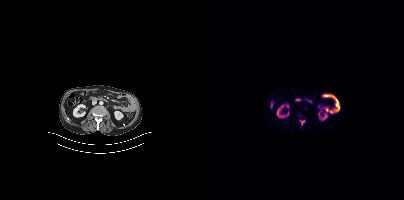
Coordinates are pixels of the whole 404×200 image, on the PET (right) panel. Small PSMA-avid focus (2 to 4 PET voxels across) near (center x, center y): (302, 122).
modality: PSMA PET/CT | tracer: [18F]PSMA-1007 | view: axial